Two-panel axial: CT | PSMA PET, 68Ga tracer. Acquired on Siemens Biograph 64-4R TruePoint. Slice position z = -1106 mm.
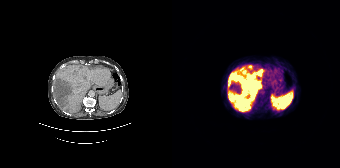
Coordinates are pixels of the whole 340×168 image, on the PET (right) panel. PSMA-avid tumor lesion bounding boxes:
| # | x0 | y0 | x1 | y1 |
|---|---|---|---|---|
| 1 | 228 | 66 | 263 | 111 |
| 2 | 248 | 65 | 252 | 69 |